Left: CT. Right: PSMA PET, same axial level, 18F tracer. Slice position z = -1137 mm. PET matrix 200×200, 4.1 mm in-plane voxel size.
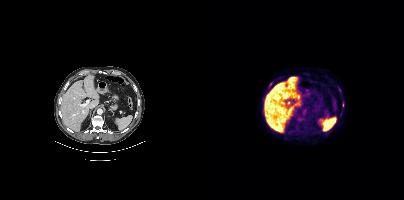
Coordinates are pixels of the whole 404×200 image, on the PET (right) panel. (showing 1 of 2 foci) Small PSMA-avid focus (2 to 4 PET voxels across) near (center x, center y): (270, 84).